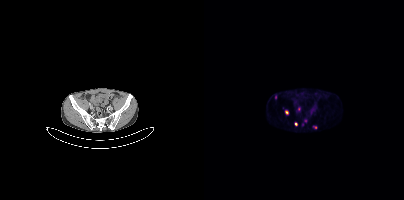
Two-panel axial: CT | PSMA PET, 68Ga-PSMA tracer. Coordinates are pixels of the whole 404×200 image, on the PET (right) panel. (showing 5 of 6 foci) Small PSMA-avid foci (2 to 4 PET voxels across) near (center x, center y): (286, 112) | (275, 97) | (296, 124) | (305, 121) | (315, 127).